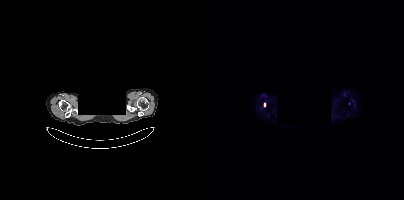
Coordinates are pixels of the whole 404×200 image, on the PET (right) panel. Small PSMA-avid focus (2 to 4 PET voxels across) near (center x, center y): (264, 105).
A rectangular block over the head has been blanked out for de-identification.